Two-panel axial: CT | PSMA PET, [18F]PSMA-1007 tracer.
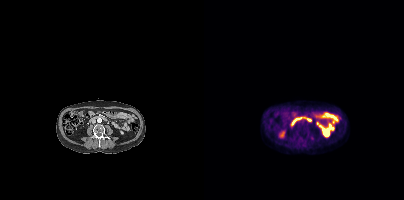
Coordinates are pixels of the whole 404×200 image, on the PET (right) panel. Small PSMA-avid focus (2 to 4 PET voxels across) near (center x, center y): (300, 138).